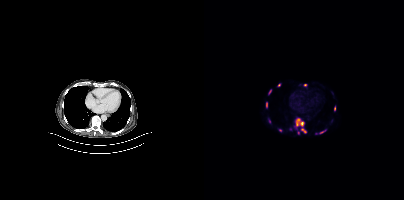
Coordinates are pixels of the whole 404×200 image, on the PET (right) panel. (showing 8 of 10 foci) PSMA-avid tumor lesion bounding boxes (x0,y0,x1,y1): [294,118,306,133] [319,130,326,133] [266,102,267,107] [269,90,271,94]. Small PSMA-avid foci (2 to 4 PET voxels across) near (center x, center y): (305, 85) (298, 132) (279, 85) (334, 108).